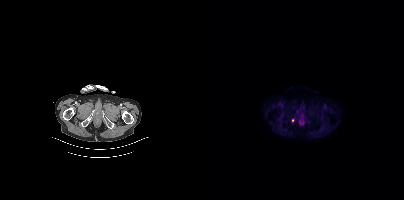
modality: PSMA PET/CT | tracer: [18F]PSMA-1007 | view: axial | PET matrix: 200×200
Coordinates are pixels of the whole 404×200 image, on the PET (right) panel. Small PSMA-avid foci (2 to 4 PET voxels across) near (center x, center y): (297, 111) / (293, 120).